Technique: Paired axial CT (left) and PSMA PET (right), 18F-PSMA tracer. acquired on Siemens Biograph mCT Flow 20. PET matrix 200×200, 4.1 mm in-plane voxel size.
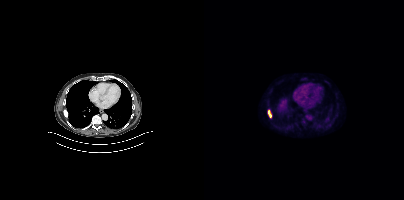
Findings: Coordinates are pixels of the whole 404×200 image, on the PET (right) panel. PSMA-avid tumor lesion bounding box (x0,y0,x1,y1): [268,110,271,117].